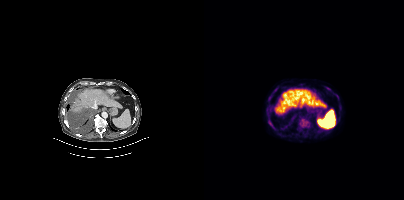
{"image_size":[404,200],"boxes_on":"pet_panel","coord_format":"x0,y0,x1,y1","lesion_bboxes":[[299,118,308,127],[268,96,271,101],[325,87,330,90],[268,119,271,124]],"small_foci_centers":[[275,89]],"modality":"PSMA PET/CT","view":"axial","tracer":"18F"}